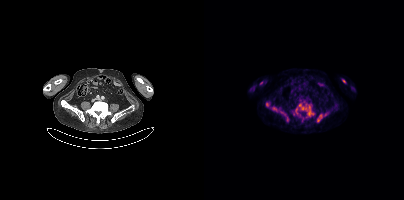
{"image_size":[404,200],"boxes_on":"pet_panel","coord_format":"x0,y0,x1,y1","partial":true,"lesion_bboxes":[[295,103,314,116],[272,107,288,121],[317,114,322,122],[266,102,269,106]],"small_foci_centers":[[325,114],[344,81]],"modality":"PSMA PET/CT","view":"axial","tracer":"[18F]PSMA-1007"}